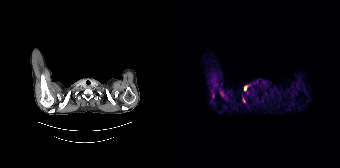
modality: PSMA PET/CT | tracer: [68Ga]Ga-PSMA-11 | view: axial | PET matrix: 168×168
Coordinates are pixels of the whole 340×168 image, on the PET (right) panel. (showing 2 of 3 foci) PSMA-avid tumor lesion bounding box (x0,y0,x1,y1): [244,86,246,90]. Small PSMA-avid focus (2 to 4 PET voxels across) near (center x, center y): (244, 100).